Two-panel axial: CT | PSMA PET, 18F tracer. Acquired on GE Discovery 690. PET matrix 256×256, 2.7 mm in-plane voxel size.
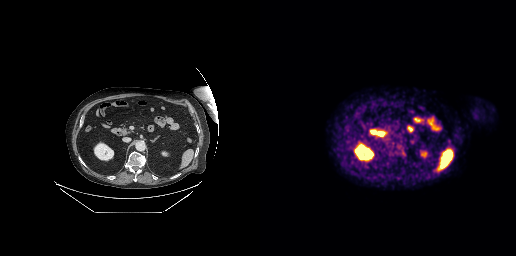
Negative for PSMA-avid disease on this slice.